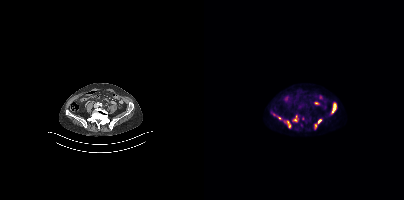
{"modality":"PSMA PET/CT","view":"axial","tracer":"18F-PSMA","image_size":[404,200],"boxes_on":"pet_panel","coord_format":"x0,y0,x1,y1","partial":true,"lesion_bboxes":[[331,102,336,114],[292,115,298,122],[285,120,290,127],[314,124,316,129],[318,119,321,123]],"small_foci_centers":[[279,118]]}